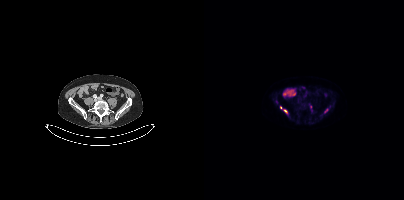
Findings: Coordinates are pixels of the whole 404×200 image, on the PET (right) panel. PSMA-avid tumor lesion bounding box (x0,y0,x1,y1): [283,109,287,113]. Small PSMA-avid foci (2 to 4 PET voxels across) near (center x, center y): (326, 110), (310, 106), (280, 107).
- Left: CT. Right: PSMA PET, same axial level, [18F]PSMA-1007 tracer
- slice position z = -102 mm